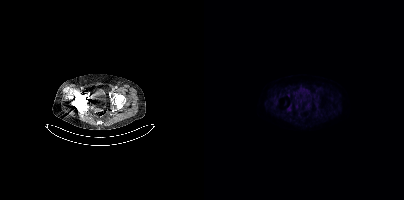
Findings: Negative for PSMA-avid disease on this slice.
- Two-panel axial: CT | PSMA PET, [18F]PSMA-1007 tracer
- slice position z = -218 mm